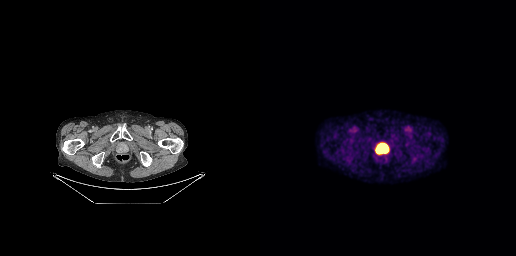
Left: CT. Right: PSMA PET, same axial level, 18F tracer. Slice position z = -889 mm. PET matrix 256×256, 2.7 mm in-plane voxel size.
Coordinates are pixels of the whole 516×256 image, on the PET (right) panel. PSMA-avid tumor lesion bounding boxes:
| # | x0 | y0 | x1 | y1 |
|---|---|---|---|---|
| 1 | 376 | 143 | 388 | 153 |